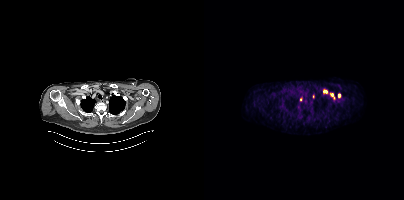
Coordinates are pixels of the whole 404×200 image, on the PET (right) panel. (showing 5 of 6 foci) PSMA-avid tumor lesion bounding box (x0,y0,x1,y1): [323,90,327,92]. Small PSMA-avid foci (2 to 4 PET voxels across) near (center x, center y): (332, 94) (313, 96) (339, 95) (300, 99).